modality: PSMA PET/CT | tracer: 18F | view: axial | PET matrix: 200×200
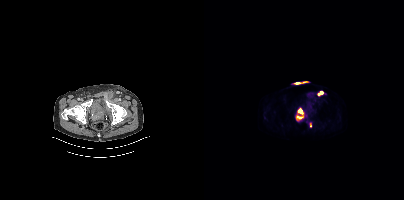
Coordinates are pixels of the whole 404×200 image, on the PET (right) panel. (showing 3 of 4 foci) PSMA-avid tumor lesion bounding boxes (x0, y0)-(x1, y1): (297, 108)-(303, 114); (317, 91)-(323, 95); (296, 116)-(302, 118).